Two-panel axial: CT | PSMA PET, 68Ga tracer. Acquired on Siemens Biograph 64-4R TruePoint.
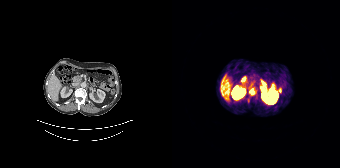
Coordinates are pixels of the whole 340×168 image, on the PET (right) panel. PSMA-avid tumor lesion bounding boxes:
| # | x0 | y0 | x1 | y1 |
|---|---|---|---|---|
| 1 | 249 | 89 | 253 | 94 |